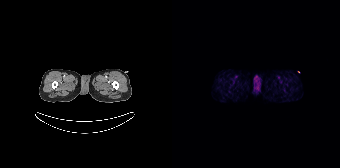
- Two-panel axial: CT | PSMA PET, [68Ga]Ga-PSMA-11 tracer
- acquired on Siemens Biograph 64-4R TruePoint
- slice position z = -938 mm
Findings: No tumor lesions annotated on this slice.